- Left: CT. Right: PSMA PET, same axial level, [18F]PSMA-1007 tracer
- slice position z = -1072 mm
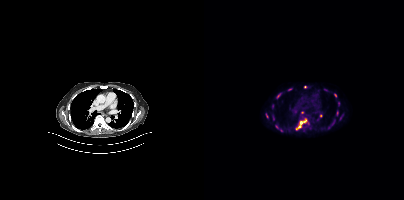
Findings: Coordinates are pixels of the whole 404×200 image, on the PET (right) panel. (showing 14 of 15 foci) PSMA-avid tumor lesion bounding boxes (x1, y1, x2, y2): x1=296 y1=118 x2=307 y2=130; x1=276 y1=93 x2=281 y2=98; x1=332 y1=120 x2=335 y2=124; x1=337 y1=111 x2=338 y2=115. Small PSMA-avid foci (2 to 4 PET voxels across) near (center x, center y): (335, 95); (267, 115); (289, 89); (305, 86); (338, 103); (276, 126); (272, 105); (302, 112); (281, 130); (325, 89).